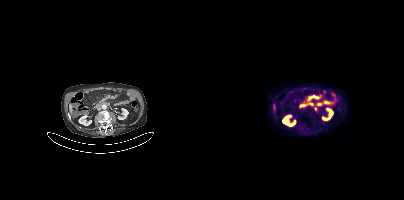
Findings: Coordinates are pixels of the whole 404×200 image, on the PET (right) panel. PSMA-avid tumor lesion bounding box (x0, y0)-(x1, y1): (307, 95)-(320, 101).
- Paired axial CT (left) and PSMA PET (right), [18F]PSMA-1007 tracer
- slice 181 of 425
- PET matrix 200×200, 4.1 mm in-plane voxel size